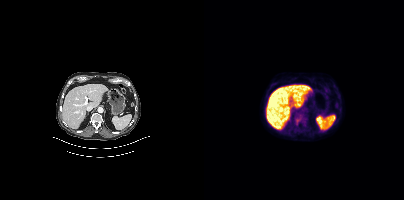
{"modality":"PSMA PET/CT","view":"axial","tracer":"[18F]PSMA-1007","image_size":[404,200],"boxes_on":"pet_panel","coord_format":"x0,y0,x1,y1","lesion_bboxes":[[295,119,299,124]]}